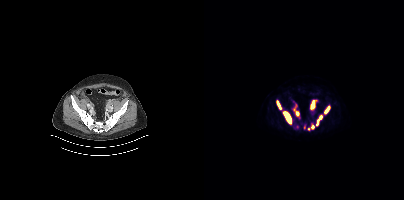
Findings: Coordinates are pixels of the whole 404×200 image, on the PET (right) panel. (showing 8 of 9 foci) PSMA-avid tumor lesion bounding boxes (x0, y0)-(x1, y1): (283, 111)-(291, 124); (310, 100)-(316, 109); (316, 115)-(322, 125); (324, 105)-(330, 114); (276, 100)-(281, 109); (294, 109)-(299, 116); (311, 125)-(314, 129). Small PSMA-avid focus (2 to 4 PET voxels across) near (center x, center y): (308, 129).
- Left: CT. Right: PSMA PET, same axial level, 18F-PSMA tracer
- acquired on Siemens Biograph mCT Flow 20
- PET matrix 200×200, 4.1 mm in-plane voxel size